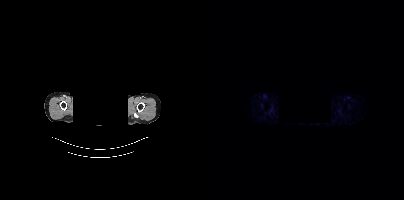
This slice has no annotated PSMA-avid lesion.
Face de-identified by blanking a block of the head.